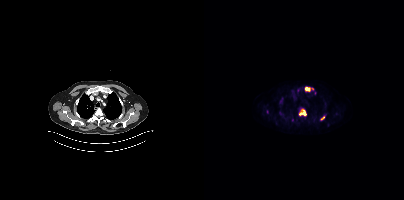
Findings: Coordinates are pixels of the whole 404×200 image, on the PET (right) panel. (showing 4 of 6 foci) PSMA-avid tumor lesion bounding boxes (x1, y1, x2, y2): x1=299 y1=109 x2=306 y2=115 / x1=304 y1=86 x2=310 y2=91 / x1=320 y1=115 x2=325 y2=120. Small PSMA-avid focus (2 to 4 PET voxels across) near (center x, center y): (312, 88).
- Left: CT. Right: PSMA PET, same axial level, 18F tracer
- acquired on Siemens Biograph mCT Flow 20
- slice 310 of 395
- PET matrix 200×200, 4.1 mm in-plane voxel size